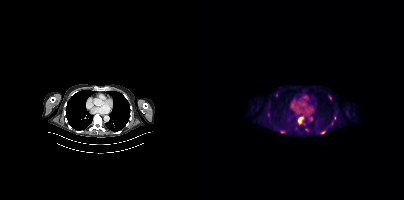
Coordinates are pixels of the whole 404×200 image, on the PET (right) panel. PSMA-avid tumor lesion bounding boxes (partial; 1 more focus not listed):
| # | x0 | y0 | x1 | y1 |
|---|---|---|---|---|
| 1 | 299 | 117 | 302 | 122 |
| 2 | 280 | 130 | 285 | 133 |
| 3 | 321 | 131 | 325 | 133 |
| 4 | 329 | 95 | 331 | 99 |
Small PSMA-avid focus (2 to 4 PET voxels across) near (center x, center y): (268, 114).
Paired axial CT (left) and PSMA PET (right), [18F]PSMA-1007 tracer. Slice position z = -547 mm.